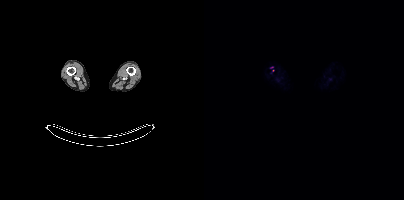
Left: CT. Right: PSMA PET, same axial level, 18F tracer. PET matrix 200×200, 4.1 mm in-plane voxel size. Only PSMA-avid lesion pieces thinner than 2 PET voxels on this slice (not listed).